Technique: Left: CT. Right: PSMA PET, same axial level, 18F-PSMA tracer. slice 325 of 444. PET matrix 200×200, 4.1 mm in-plane voxel size.
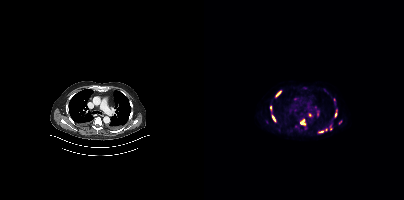
Findings: Coordinates are pixels of the whole 404×200 image, on the PET (right) panel. PSMA-avid tumor lesion bounding boxes (x1, y1, x2, y2): x1=300 y1=118 x2=306 y2=125 / x1=318 y1=128 x2=327 y2=133 / x1=275 y1=91 x2=281 y2=96 / x1=334 y1=110 x2=337 y2=117 / x1=333 y1=98 x2=335 y2=105 / x1=272 y1=115 x2=275 y2=121 / x1=270 y1=106 x2=271 y2=110 / x1=330 y1=126 x2=332 y2=130. Small PSMA-avid foci (2 to 4 PET voxels across) near (center x, center y): (310, 115) / (340, 122) / (324, 89).